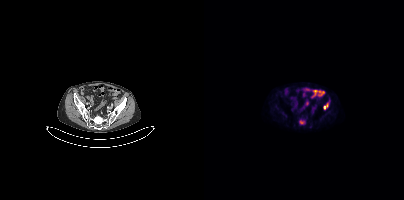
{"image_size":[404,200],"boxes_on":"pet_panel","coord_format":"x0,y0,x1,y1","lesion_bboxes":[[299,119,305,124]],"small_foci_centers":[[327,104],[324,107]],"modality":"PSMA PET/CT","view":"axial","tracer":"18F-PSMA"}